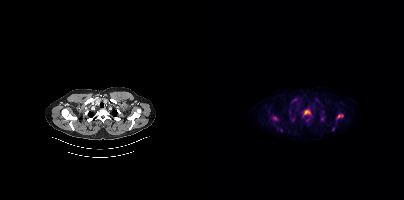
Coordinates are pixels of the whole 404×200 image, on the PET (right) panel. (showing 9 of 10 foci) PSMA-avid tumor lesion bounding boxes (x0,y0,x1,y1): [303,109,310,115], [337,114,343,118], [320,117,324,120], [292,99,296,101]. Small PSMA-avid foci (2 to 4 PET voxels across) near (center x, center y): (274, 118), (293, 118), (307, 121), (333, 129), (281, 130).